modality: PSMA PET/CT | tracer: [18F]PSMA-1007 | view: axial
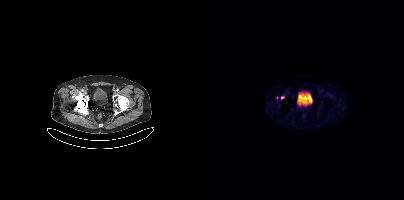
Only PSMA-avid lesion pieces thinner than 2 PET voxels on this slice (not listed).